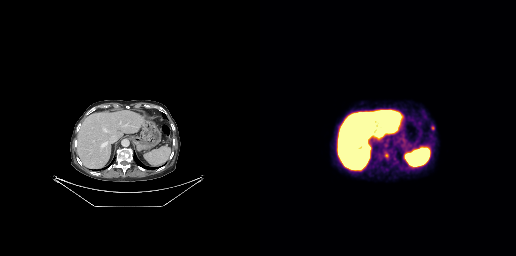
Technique: Left: CT. Right: PSMA PET, same axial level, [18F]PSMA-1007 tracer. acquired on GE Discovery 690.
Findings: Coordinates are pixels of the whole 516×256 image, on the PET (right) panel. PSMA-avid tumor lesion bounding box (x0,y0,x1,y1): [380,150,389,160]. Small PSMA-avid focus (2 to 4 PET voxels across) near (center x, center y): (432, 128).